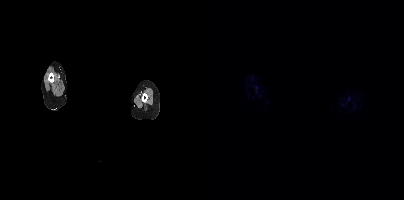
Findings: Negative for PSMA-avid disease on this slice.
- Left: CT. Right: PSMA PET, same axial level, 68Ga-PSMA tracer
- acquired on Siemens Biograph mCT Flow 20
- slice 418 of 444
- PET matrix 200×200, 4.1 mm in-plane voxel size
- head region blanked for anonymization (face removed)